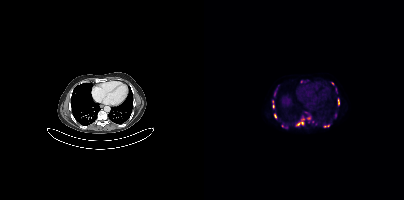
Coordinates are pixels of the whole 404×200 image, on the PET (right) panel. PSMA-avid tumor lesion bounding boxes (partial; 6 more foci not listed):
| # | x0 | y0 | x1 | y1 |
|---|---|---|---|---|
| 1 | 338 | 99 | 339 | 105 |
| 2 | 298 | 122 | 302 | 125 |
| 3 | 324 | 125 | 329 | 126 |
Small PSMA-avid foci (2 to 4 PET voxels across) near (center x, center y): (275, 115); (273, 106); (332, 83).
Two-panel axial: CT | PSMA PET, [18F]PSMA-1007 tracer. Slice 261 of 407.